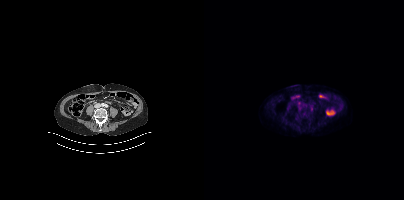
Only PSMA-avid lesion pieces thinner than 2 PET voxels on this slice (not listed).
modality: PSMA PET/CT | tracer: [18F]PSMA-1007 | view: axial